Two-panel axial: CT | PSMA PET, [18F]PSMA-1007 tracer. Acquired on Siemens Biograph mCT Flow 20.
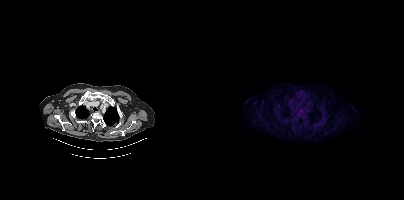
No tumor lesions annotated on this slice.